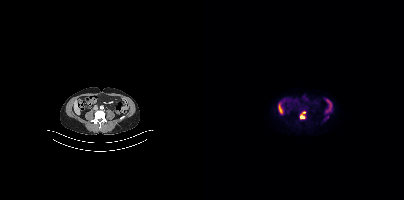
{"modality":"PSMA PET/CT","view":"axial","tracer":"18F-PSMA","image_size":[404,200],"boxes_on":"pet_panel","coord_format":"x0,y0,x1,y1","partial":true,"lesion_bboxes":[[300,111,305,118]]}